modality: PSMA PET/CT | tracer: 18F | view: axial | PET matrix: 200×200
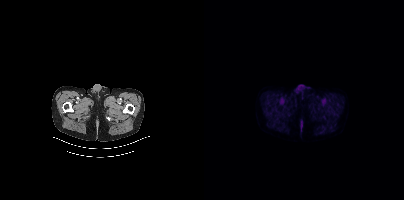
Negative for PSMA-avid disease on this slice.